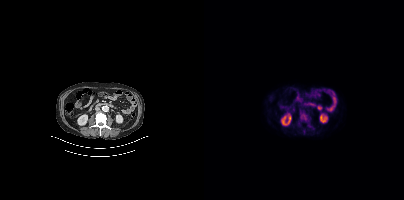
modality: PSMA PET/CT | tracer: 18F-PSMA | view: axial
Coordinates are pixels of the whole 404×200 image, on the PET (right) panel. PSMA-avid tumor lesion bounding boxes (x1, y1, x2, y2): x1=300 y1=112 x2=308 y2=121 | x1=303 y1=129 x2=305 y2=134. Small PSMA-avid focus (2 to 4 PET voxels across) near (center x, center y): (309, 125).